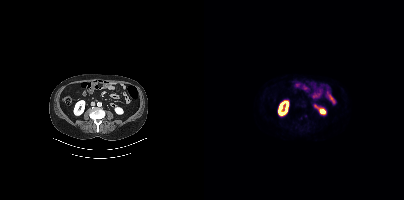
Negative for PSMA-avid disease on this slice.